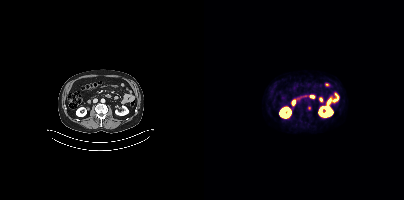
Findings: Coordinates are pixels of the whole 404×200 image, on the PET (right) panel. Small PSMA-avid focus (2 to 4 PET voxels across) near (center x, center y): (309, 108).
Technique: Left: CT. Right: PSMA PET, same axial level, 68Ga-PSMA tracer. slice position z = -1508 mm. PET matrix 200×200, 4.1 mm in-plane voxel size.